Two-panel axial: CT | PSMA PET, 18F-PSMA tracer. PET matrix 200×200, 4.1 mm in-plane voxel size.
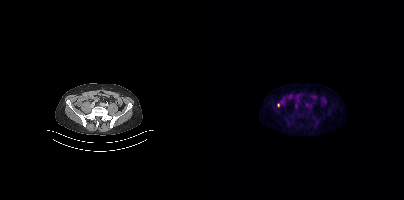
Coordinates are pixels of the whole 404×200 image, on the PET (right) panel. Small PSMA-avid focus (2 to 4 PET voxels across) near (center x, center y): (278, 105).